- Left: CT. Right: PSMA PET, same axial level, 68Ga-PSMA tracer
- slice position z = -958 mm
- PET matrix 256×256, 2.7 mm in-plane voxel size
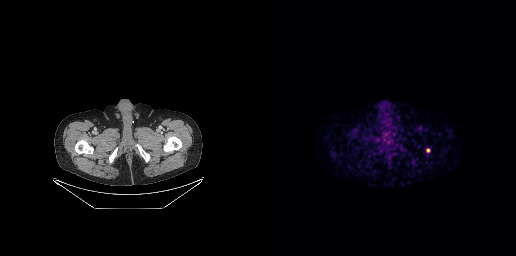
Findings: Coordinates are pixels of the whole 516×256 image, on the PET (right) panel. Small PSMA-avid focus (2 to 4 PET voxels across) near (center x, center y): (427, 150).